Paired axial CT (left) and PSMA PET (right), 68Ga-PSMA tracer. Slice position z = -672 mm. PET matrix 168×168, 4.1 mm in-plane voxel size.
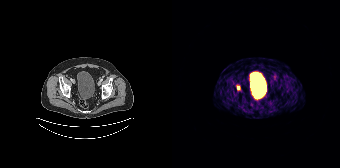
Coordinates are pixels of the whole 340×168 image, on the PET (right) panel. Small PSMA-avid focus (2 to 4 PET voxels across) near (center x, center y): (238, 87).